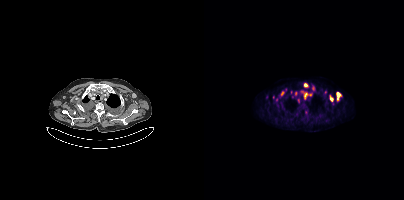
Coordinates are pixels of the whole 404×200 image, on the PET (right) panel. PSMA-avid tumor lesion bounding boxes (partial; 3 more foci not listed):
| # | x0 | y0 | x1 | y1 |
|---|---|---|---|---|
| 1 | 300 | 91 | 311 | 99 |
| 2 | 336 | 92 | 341 | 101 |
| 3 | 304 | 83 | 308 | 87 |
| 4 | 330 | 96 | 333 | 101 |
| 5 | 297 | 98 | 299 | 103 |
| 6 | 312 | 86 | 314 | 90 |
Small PSMA-avid foci (2 to 4 PET voxels across) near (center x, center y): (282, 93); (273, 97); (295, 93); (277, 105).
Paired axial CT (left) and PSMA PET (right), 18F-PSMA tracer. Acquired on Siemens Biograph mCT Flow 20. PET matrix 200×200, 4.1 mm in-plane voxel size.